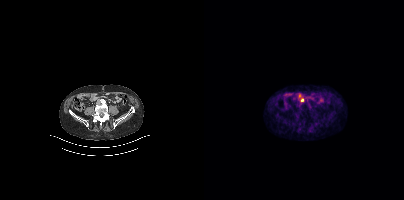
Findings: Coordinates are pixels of the whole 404×200 image, on the PET (right) panel. Small PSMA-avid focus (2 to 4 PET voxels across) near (center x, center y): (302, 100).
- Left: CT. Right: PSMA PET, same axial level, 68Ga-PSMA tracer
- PET matrix 200×200, 4.1 mm in-plane voxel size